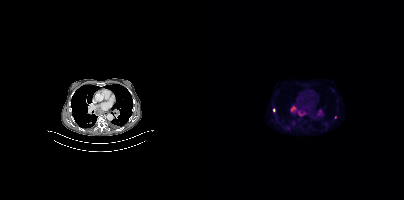
{"modality":"PSMA PET/CT","view":"axial","tracer":"[18F]PSMA-1007","image_size":[404,200],"boxes_on":"pet_panel","coord_format":"x0,y0,x1,y1","partial":true,"lesion_bboxes":[[297,110,306,116],[290,106,296,112],[317,110,320,114]],"small_foci_centers":[[294,122],[288,127],[273,110]]}